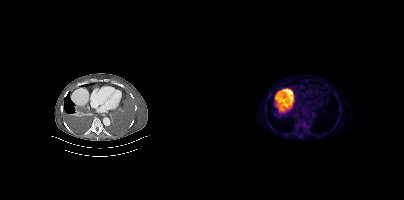
Paired axial CT (left) and PSMA PET (right), 18F-PSMA tracer. Coordinates are pixels of the whole 404×200 image, on the PET (right) panel. (showing 2 of 3 foci) Small PSMA-avid foci (2 to 4 PET voxels across) near (center x, center y): (269, 95) (313, 114).